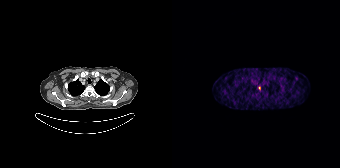
Technique: Two-panel axial: CT | PSMA PET, [68Ga]Ga-PSMA-11 tracer. slice position z = -244 mm. PET matrix 168×168, 4.1 mm in-plane voxel size.
Findings: Coordinates are pixels of the whole 340×168 image, on the PET (right) panel. Small PSMA-avid focus (2 to 4 PET voxels across) near (center x, center y): (259, 88).